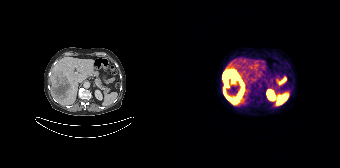
Technique: Left: CT. Right: PSMA PET, same axial level, [68Ga]Ga-PSMA-11 tracer. acquired on Siemens Biograph 64-4R TruePoint. slice 88 of 165. PET matrix 168×168, 4.1 mm in-plane voxel size.
Findings: Coordinates are pixels of the whole 340×168 image, on the PET (right) panel. PSMA-avid tumor lesion bounding box (x1, y1, x2, y2): x1=223 y1=71 x2=244 y2=104.